Technique: Paired axial CT (left) and PSMA PET (right), 68Ga tracer. acquired on GE Discovery 690. slice 197 of 263. PET matrix 256×256, 2.7 mm in-plane voxel size.
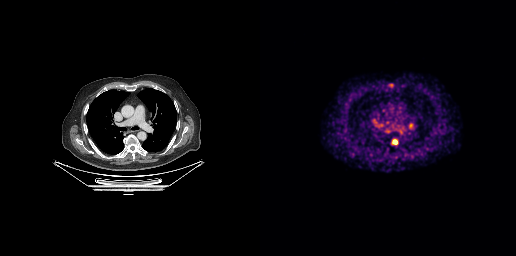
Findings: Coordinates are pixels of the whole 516×256 image, on the PET (right) panel. Small PSMA-avid foci (2 to 4 PET voxels across) near (center x, center y): (391, 85); (395, 142).